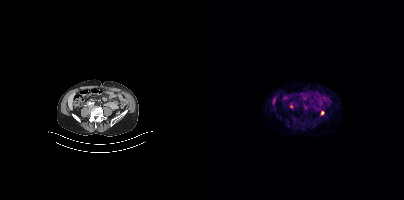
- Two-panel axial: CT | PSMA PET, [68Ga]Ga-PSMA-11 tracer
- slice position z = -1286 mm
Findings: Coordinates are pixels of the whole 404×200 image, on the PET (right) panel. Small PSMA-avid foci (2 to 4 PET voxels across) near (center x, center y): (291, 106) (322, 112).